Two-panel axial: CT | PSMA PET, 18F-PSMA tracer. Slice position z = -717 mm.
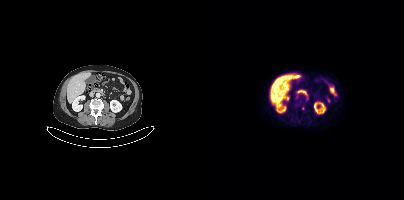
Coordinates are pixels of the whole 404×200 image, on the PET (right) panel. Small PSMA-avid focus (2 to 4 PET voxels across) near (center x, center y): (303, 108).